Technique: Paired axial CT (left) and PSMA PET (right), [18F]PSMA-1007 tracer. PET matrix 256×256, 2.7 mm in-plane voxel size.
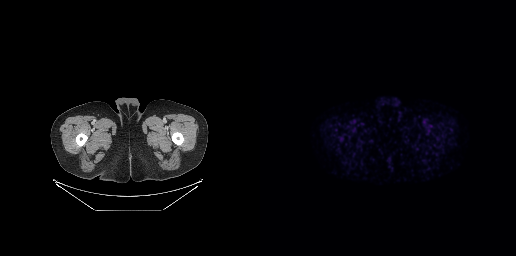
Findings: This slice has no annotated PSMA-avid lesion.